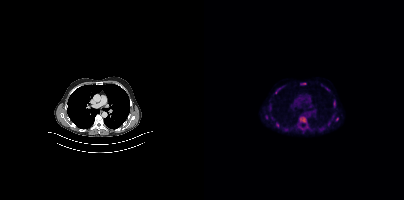
Left: CT. Right: PSMA PET, same axial level, 18F tracer. Slice position z = -326 mm.
Coordinates are pixels of the whole 404×200 image, on the PET (right) panel. PSMA-avid tumor lesion bounding boxes (partial; 1 more focus not listed):
| # | x0 | y0 | x1 | y1 |
|---|---|---|---|---|
| 1 | 300 | 82 | 306 | 85 |
| 2 | 333 | 102 | 335 | 107 |
| 3 | 335 | 117 | 338 | 121 |
Small PSMA-avid foci (2 to 4 PET voxels across) near (center x, center y): (276, 91); (329, 123); (333, 116).